- Left: CT. Right: PSMA PET, same axial level, [18F]PSMA-1007 tracer
- acquired on Siemens Biograph mCT Flow 20
- slice position z = -682 mm
- PET matrix 200×200, 4.1 mm in-plane voxel size
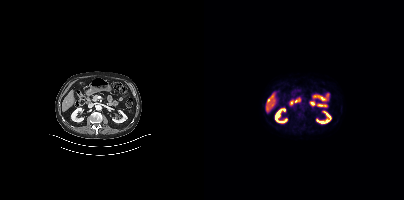
Findings: This slice has no annotated PSMA-avid lesion.